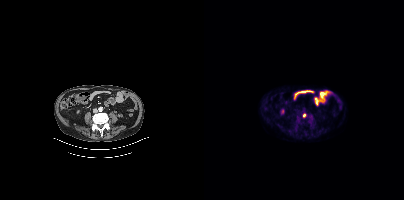
Technique: Left: CT. Right: PSMA PET, same axial level, 18F tracer. slice position z = -1410 mm.
Findings: Coordinates are pixels of the whole 404×200 image, on the PET (right) panel. Small PSMA-avid focus (2 to 4 PET voxels across) near (center x, center y): (304, 115).